- Left: CT. Right: PSMA PET, same axial level, 18F tracer
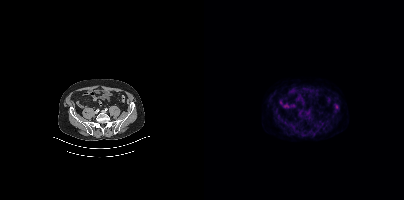
Findings: Negative for PSMA-avid disease on this slice.